Left: CT. Right: PSMA PET, same axial level, 18F tracer. Acquired on Siemens Biograph mCT Flow 20. Slice position z = -1048 mm.
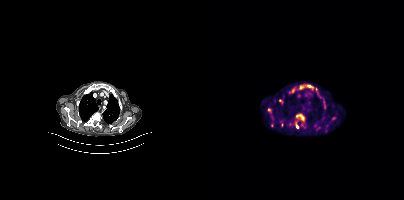
Coordinates are pixels of the whole 404×200 image, on the PET (right) panel. PSMA-avid tumor lesion bounding boxes (partial; 2 more foci not listed):
| # | x0 | y0 | x1 | y1 |
|---|---|---|---|---|
| 1 | 296 | 113 | 304 | 121 |
| 2 | 270 | 120 | 274 | 126 |
| 3 | 268 | 108 | 271 | 113 |
| 4 | 307 | 85 | 313 | 88 |
| 5 | 295 | 121 | 298 | 128 |
| 6 | 299 | 86 | 303 | 89 |
Small PSMA-avid foci (2 to 4 PET voxels across) near (center x, center y): (327, 126); (326, 130).